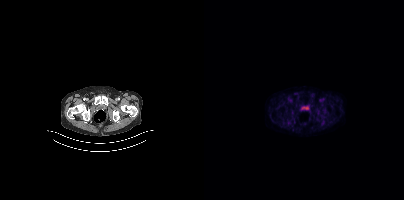
{"modality":"PSMA PET/CT","view":"axial","tracer":"18F-PSMA","image_size":[404,200],"boxes_on":"pet_panel","coord_format":"x0,y0,x1,y1","psma_avid_lesions":false}